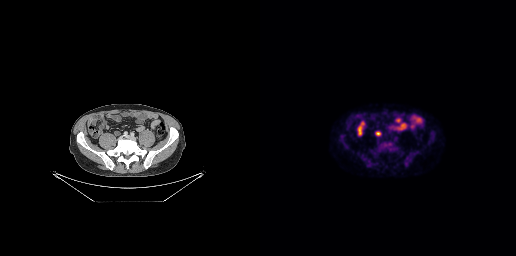
No PSMA-avid tumor lesions on this slice. Paired axial CT (left) and PSMA PET (right), [18F]PSMA-1007 tracer. Slice position z = -547 mm. PET matrix 256×256, 2.7 mm in-plane voxel size.